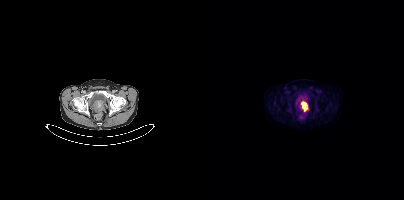
Coordinates are pixels of the whole 404×200 image, on the PET (right) panel. PSMA-avid tumor lesion bounding box (x0,y0,x1,y1): [301,101,308,111].